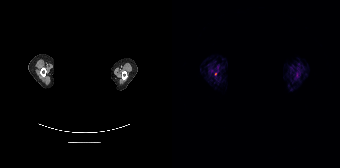
Two-panel axial: CT | PSMA PET, [68Ga]Ga-PSMA-11 tracer. PET matrix 168×168, 4.1 mm in-plane voxel size. Face de-identified by blanking a block of the head. No tumor lesions annotated on this slice.